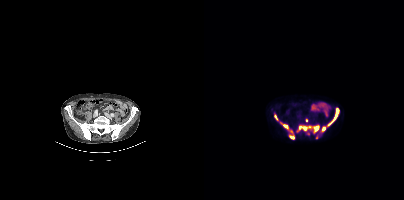
{"modality":"PSMA PET/CT","view":"axial","tracer":"18F-PSMA","image_size":[404,200],"boxes_on":"pet_panel","coord_format":"x0,y0,x1,y1","partial":true,"lesion_bboxes":[[328,108,338,125],[313,125,319,131],[280,122,288,128],[320,127,325,132],[289,129,293,133],[303,126,311,130],[289,135,294,138],[274,115,278,120],[299,125,303,129]],"small_foci_centers":[[306,120],[308,133],[316,137]]}